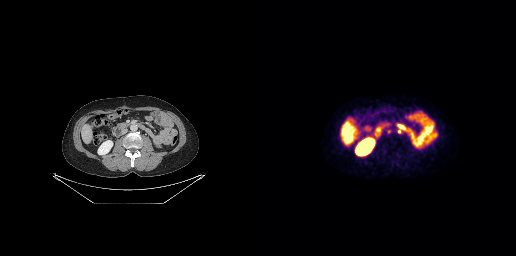
Coordinates are pixels of the whole 516×256 image, on the PET (right) panel. Small PSMA-avid focus (2 to 4 PET voxels across) near (center x, center y): (399, 130).
modality: PSMA PET/CT | tracer: 18F | view: axial | PET matrix: 256×256